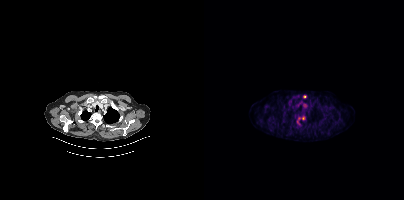
Coordinates are pixels of the whole 404×200 image, on the PET (right) panel. PSMA-avid tumor lesion bounding box (x0, y0)-(x1, y1): (297, 116)-(305, 124). Small PSMA-avid focus (2 to 4 PET voxels across) near (center x, center y): (304, 96).
modality: PSMA PET/CT | tracer: 18F-PSMA | view: axial | PET matrix: 200×200